Left: CT. Right: PSMA PET, same axial level, [18F]PSMA-1007 tracer.
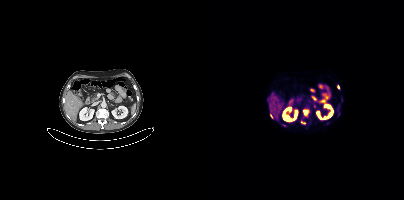
Coordinates are pixels of the whole 404×200 image, on the PET (right) panel. PSMA-avid tumor lesion bounding boxes (partial; 1 more focus not listed):
| # | x0 | y0 | x1 | y1 |
|---|---|---|---|---|
| 1 | 303 | 110 | 308 | 116 |
Small PSMA-avid foci (2 to 4 PET voxels across) near (center x, center y): (338, 86); (271, 115); (301, 121); (304, 123).